- Two-panel axial: CT | PSMA PET, [18F]PSMA-1007 tracer
- acquired on Siemens Biograph mCT Flow 20
- slice 195 of 435
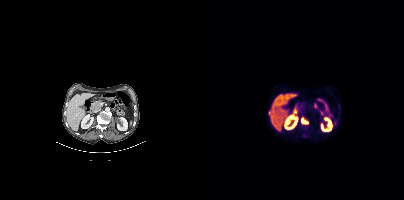
Findings: Coordinates are pixels of the whole 404×200 image, on the PET (right) panel. (showing 1 of 2 foci) PSMA-avid tumor lesion bounding box (x0,y0,x1,y1): [301,118,308,123].